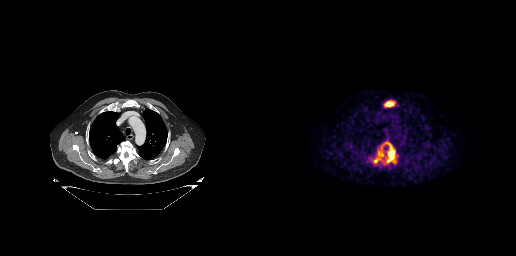
Coordinates are pixels of the whole 516×256 image, on the PET (right) panel. PSMA-avid tumor lesion bounding boxes (x0, y0)-(x1, y1): (373, 141)-(397, 164) | (384, 100)-(395, 107). Two-panel axial: CT | PSMA PET, 68Ga tracer. Acquired on GE Discovery 690. Slice position z = -316 mm. PET matrix 256×256, 2.7 mm in-plane voxel size.